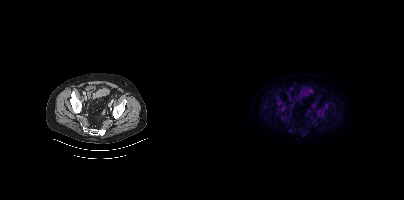
- Left: CT. Right: PSMA PET, same axial level, [18F]PSMA-1007 tracer
- PET matrix 200×200, 4.1 mm in-plane voxel size
Findings: No tumor lesions annotated on this slice.